An anonymization step blacked out a rectangle over the head in this scan.
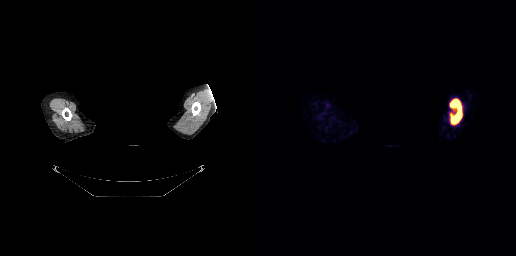
Coordinates are pixels of the whole 516×256 image, on the PET (right) panel. PSMA-avid tumor lesion bounding box (x0,y0,x1,y1): [450,98,462,124].